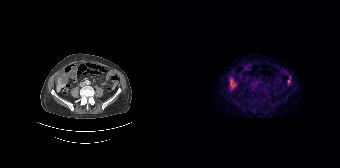
modality: PSMA PET/CT | tracer: 68Ga-PSMA | view: axial | PET matrix: 168×168
Coordinates are pixels of the whole 340×168 image, on the PET (right) panel. PSMA-avid tumor lesion bounding box (x0, y0)-(x1, y1): (229, 79)-(235, 87).